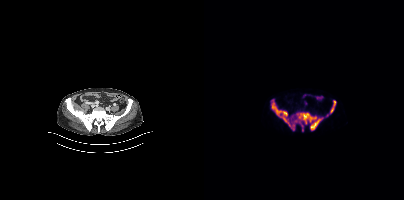
{"modality":"PSMA PET/CT","view":"axial","tracer":"18F","image_size":[404,200],"boxes_on":"pet_panel","coord_format":"x0,y0,x1,y1","partial":true,"lesion_bboxes":[[271,100,322,130],[330,101,335,113]],"small_foci_centers":[[302,130]]}